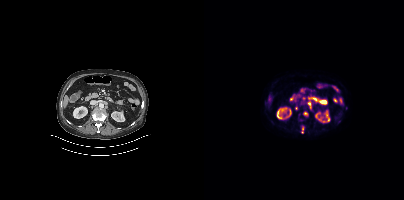
{"modality":"PSMA PET/CT","view":"axial","tracer":"18F-PSMA","image_size":[404,200],"boxes_on":"pet_panel","coord_format":"x0,y0,x1,y1","partial":true,"lesion_bboxes":[],"small_foci_centers":[[305,113],[309,103],[302,128]]}